Left: CT. Right: PSMA PET, same axial level, [18F]PSMA-1007 tracer. Slice 1 of 464. PET matrix 200×200, 4.1 mm in-plane voxel size.
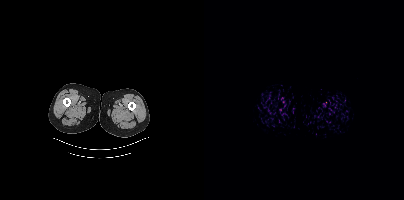
No PSMA-avid tumor lesions on this slice.